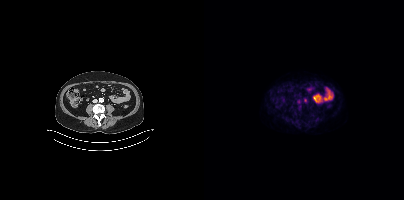
This slice has no annotated PSMA-avid lesion. Left: CT. Right: PSMA PET, same axial level, 18F tracer. Acquired on Siemens Biograph mCT Flow 20. Slice 142 of 393.